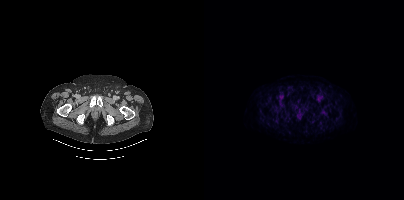
No PSMA-avid tumor lesions on this slice. Left: CT. Right: PSMA PET, same axial level, [18F]PSMA-1007 tracer.